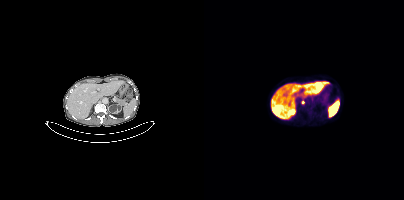
Paired axial CT (left) and PSMA PET (right), 18F tracer. Slice position z = -192 mm. Coordinates are pixels of the whole 404×200 image, on the PET (right) panel. Small PSMA-avid focus (2 to 4 PET voxels across) near (center x, center y): (303, 102).